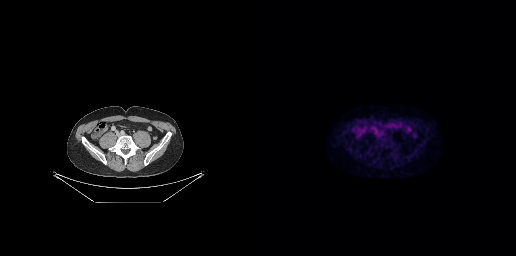
{"modality":"PSMA PET/CT","view":"axial","tracer":"18F-PSMA","image_size":[516,256],"boxes_on":"pet_panel","coord_format":"x0,y0,x1,y1","psma_avid_lesions":false}